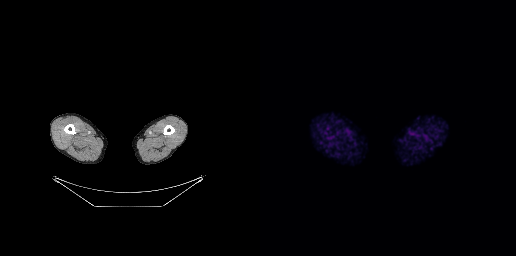
- Paired axial CT (left) and PSMA PET (right), 18F-PSMA tracer
- PET matrix 256×256, 2.7 mm in-plane voxel size
Findings: No PSMA-avid tumor lesions on this slice.